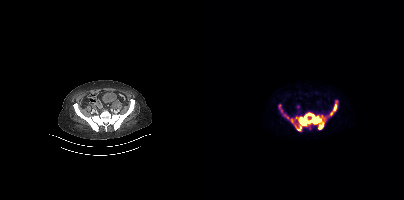
{"modality":"PSMA PET/CT","view":"axial","tracer":"68Ga-PSMA","image_size":[404,200],"boxes_on":"pet_panel","coord_format":"x0,y0,x1,y1","lesion_bboxes":[[290,112,326,130],[328,100,337,116],[278,105,284,113],[283,114,288,118]]}